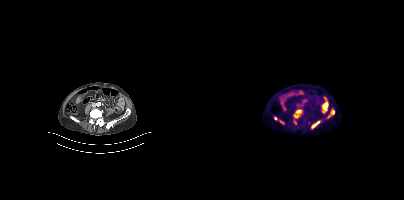
Paired axial CT (left) and PSMA PET (right), 18F tracer. Acquired on Siemens Biograph mCT Flow 20. Slice 121 of 367.
Coordinates are pixels of the whole 404×200 image, on the PET (right) panel. PSMA-avid tumor lesion bounding boxes (partial; 1 more focus not listed):
| # | x0 | y0 | x1 | y1 |
|---|---|---|---|---|
| 1 | 293 | 109 | 302 | 124 |